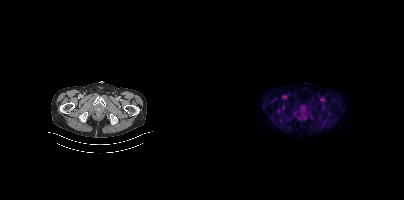
Coordinates are pixels of the whole 404×200 image, on the PET (right) panel. PSMA-avid tumor lesion bounding box (x0,y0,x1,y1): [300,107,306,113].